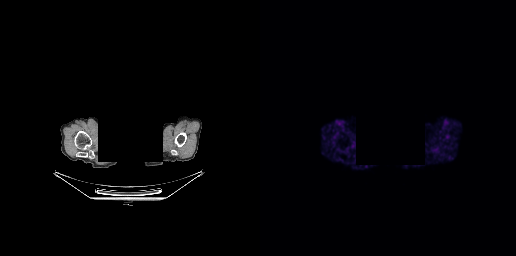
Privacy masking over the head, with the pixels inside a rectangle set to black.
No PSMA-avid tumor lesions on this slice.